Technique: Paired axial CT (left) and PSMA PET (right), 18F-PSMA tracer.
Note: The head region is masked for de-identification.
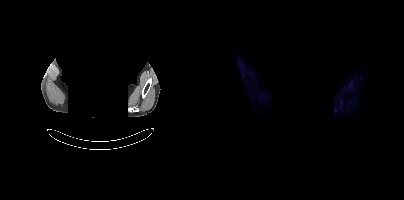
Findings: No tumor lesions annotated on this slice.